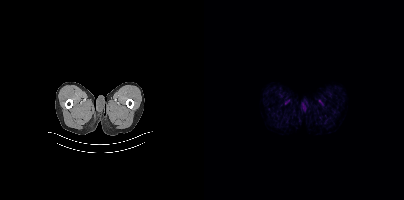
Findings: This slice has no annotated PSMA-avid lesion.
Technique: Left: CT. Right: PSMA PET, same axial level, [18F]PSMA-1007 tracer. PET matrix 200×200, 4.1 mm in-plane voxel size.